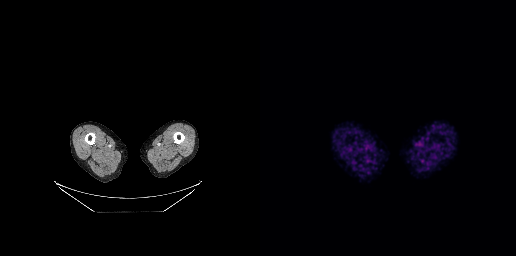
modality: PSMA PET/CT | tracer: 68Ga | view: axial | PET matrix: 256×256
No PSMA-avid tumor lesions on this slice.